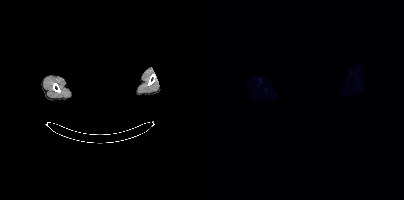
Any black rectangle over the head is a privacy mask, not anatomy.
No tumor lesions annotated on this slice.